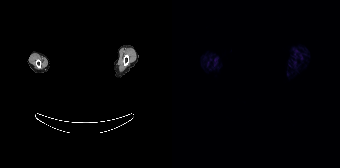
Findings: No tumor lesions annotated on this slice.
Technique: Two-panel axial: CT | PSMA PET, 68Ga tracer. acquired on Siemens Biograph 64-4R TruePoint.
Note: Face de-identified by blanking a block of the head.